- Two-panel axial: CT | PSMA PET, 18F-PSMA tracer
- PET matrix 200×200, 4.1 mm in-plane voxel size
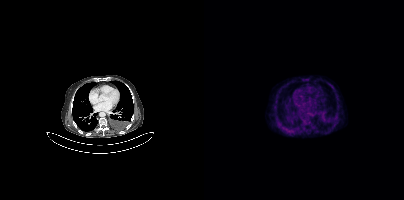
Findings: This slice has no annotated PSMA-avid lesion.